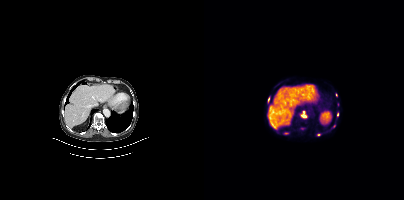
Technique: Two-panel axial: CT | PSMA PET, [68Ga]Ga-PSMA-11 tracer. acquired on Siemens Biograph mCT Flow 20.
Findings: Coordinates are pixels of the whole 404×200 image, on the PET (right) panel. (showing 8 of 10 foci) PSMA-avid tumor lesion bounding boxes (x0,y0,x1,y1): [301,111,306,117], [300,127,305,130], [284,132,288,134], [268,98,269,102]. Small PSMA-avid foci (2 to 4 PET voxels across) near (center x, center y): (318, 134), (337, 114), (307, 84), (334, 125).